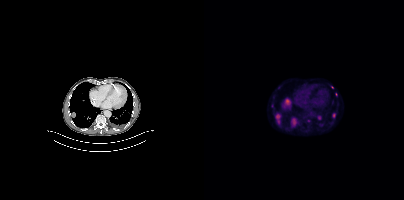
Findings: Coordinates are pixels of the whole 404×200 image, on the PET (right) panel. (showing 7 of 11 foci) PSMA-avid tumor lesion bounding boxes (x1, y1, x2, y2): x1=275 y1=113 x2=281 y2=125; x1=292 y1=118 x2=296 y2=124; x1=332 y1=113 x2=335 y2=117; x1=286 y1=99 x2=289 y2=103; x1=332 y1=100 x2=333 y2=104. Small PSMA-avid foci (2 to 4 PET voxels across) near (center x, center y): (319, 117); (272, 105).
- Paired axial CT (left) and PSMA PET (right), 18F-PSMA tracer
- acquired on Siemens Biograph mCT Flow 20
- PET matrix 200×200, 4.1 mm in-plane voxel size